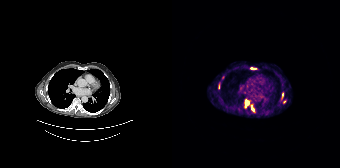
Coordinates are pixels of the whole 340×168 image, on the PET (right) panel. (showing 6 of 7 foci) PSMA-avid tumor lesion bounding boxes (x1, y1, x2, y2): x1=245 y1=100 x2=249 y2=107 / x1=251 y1=105 x2=253 y2=110. Small PSMA-avid foci (2 to 4 PET voxels across) near (center x, center y): (252, 68) / (282, 94) / (222, 77) / (284, 101).